modality: PSMA PET/CT | tracer: 18F-PSMA | view: axial | PET matrix: 200×200
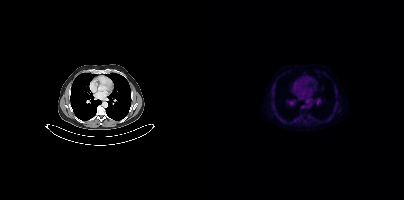
This slice has no annotated PSMA-avid lesion.